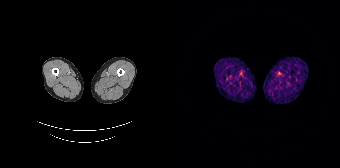
No tumor lesions annotated on this slice.